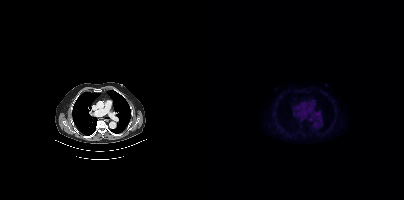
No PSMA-avid tumor lesions on this slice.